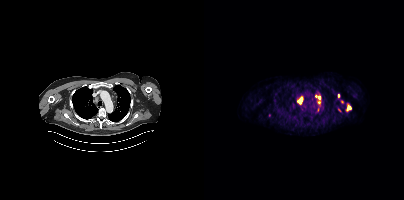
modality: PSMA PET/CT | tracer: 68Ga | view: axial | PET matrix: 200×200
Coordinates are pixels of the whole 404×200 image, on the PET (right) panel. (showing 7 of 9 foci) PSMA-avid tumor lesion bounding box (x0,y0,x1,y1): [298,97,302,103]. Small PSMA-avid foci (2 to 4 PET voxels across) near (center x, center y): (319, 97); (349, 107); (338, 95); (269, 115); (318, 102); (315, 96).